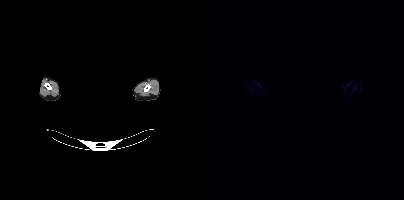
- head region blanked for anonymization (face removed)
- Paired axial CT (left) and PSMA PET (right), 18F tracer
- slice 400 of 403
- PET matrix 200×200, 4.1 mm in-plane voxel size
Findings: This slice has no annotated PSMA-avid lesion.